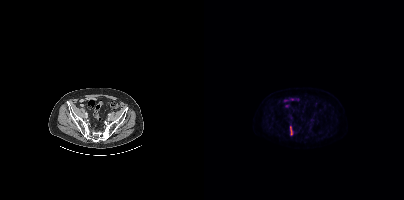
Two-panel axial: CT | PSMA PET, 18F-PSMA tracer. Acquired on Siemens Biograph mCT Flow 20. Slice 128 of 435. PET matrix 200×200, 4.1 mm in-plane voxel size. Only PSMA-avid lesion pieces thinner than 2 PET voxels on this slice (not listed).